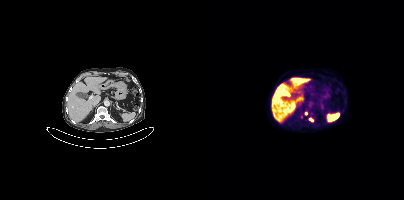
Coordinates are pixels of the whole 404×200 image, on the PET (right) panel. PSMA-avid tumor lesion bounding boxes:
| # | x0 | y0 | x1 | y1 |
|---|---|---|---|---|
| 1 | 309 | 118 | 313 | 121 |
Small PSMA-avid focus (2 to 4 PET voxels across) near (center x, center y): (306, 113).
Left: CT. Right: PSMA PET, same axial level, 18F-PSMA tracer. PET matrix 200×200, 4.1 mm in-plane voxel size.